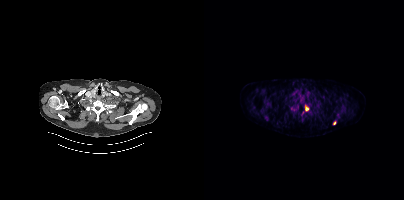
Findings: Coordinates are pixels of the whole 404×200 image, on the PET (right) panel. (showing 7 of 8 foci) PSMA-avid tumor lesion bounding boxes (x0,y0,x1,y1): [290,105,297,112], [300,97,304,103], [305,105,308,110]. Small PSMA-avid foci (2 to 4 PET voxels across) near (center x, center y): (344, 110), (334, 122), (286, 105), (264, 117).
Technique: Two-panel axial: CT | PSMA PET, 18F-PSMA tracer.